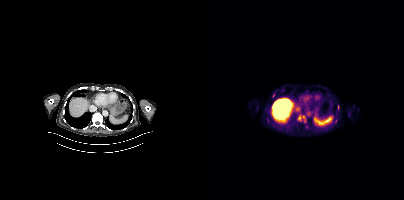
Only PSMA-avid lesion pieces thinner than 2 PET voxels on this slice (not listed).